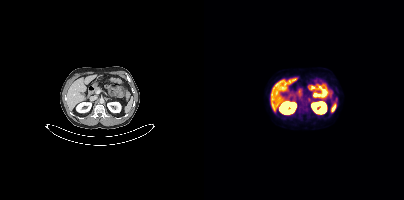
modality: PSMA PET/CT | tracer: [18F]PSMA-1007 | view: axial
No PSMA-avid tumor lesions on this slice.